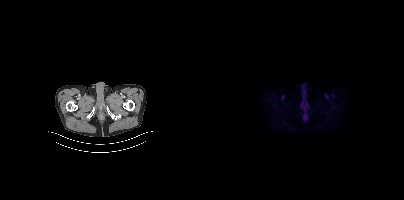
This slice has no annotated PSMA-avid lesion.
modality: PSMA PET/CT | tracer: [18F]PSMA-1007 | view: axial